Technique: Left: CT. Right: PSMA PET, same axial level, 68Ga-PSMA tracer. slice position z = -190 mm. PET matrix 168×168, 4.1 mm in-plane voxel size.
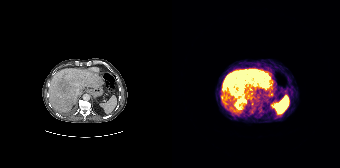
Findings: Coordinates are pixels of the whole 340×168 image, on the PET (right) panel. PSMA-avid tumor lesion bounding boxes (x0,y0,x1,y1): [224,69,254,94], [250,70,266,84], [260,82,269,88].